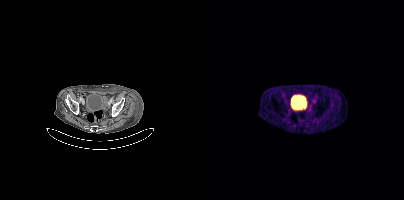
Left: CT. Right: PSMA PET, same axial level, 68Ga tracer. Acquired on Siemens Biograph mCT Flow 20. Slice 91 of 413. This slice has no annotated PSMA-avid lesion.